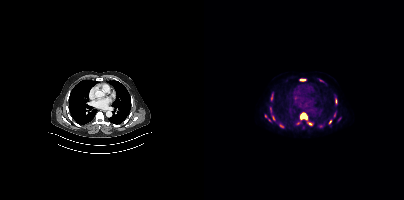
Findings: Coordinates are pixels of the whole 404×200 image, on the PET (right) panel. (showing 10 of 12 foci) PSMA-avid tumor lesion bounding boxes (x1, y1, x2, y2): x1=300 y1=113 x2=307 y2=119 / x1=271 y1=93 x2=273 y2=100 / x1=279 y1=124 x2=283 y2=127 / x1=300 y1=79 x2=305 y2=80 / x1=272 y1=115 x2=274 y2=119 / x1=335 y1=99 x2=336 y2=103. Small PSMA-avid foci (2 to 4 PET voxels across) near (center x, center y): (270, 108) / (334, 114) / (330, 121) / (310, 123).
Technique: Left: CT. Right: PSMA PET, same axial level, 18F tracer. PET matrix 200×200, 4.1 mm in-plane voxel size.